- Paired axial CT (left) and PSMA PET (right), [68Ga]Ga-PSMA-11 tracer
- acquired on Siemens Biograph 64-4R TruePoint
- PET matrix 168×168, 4.1 mm in-plane voxel size
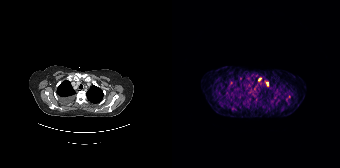
Findings: Coordinates are pixels of the whole 340×168 image, on the PET (right) panel. Small PSMA-avid foci (2 to 4 PET voxels across) near (center x, center y): (267, 83) (288, 96) (259, 79).